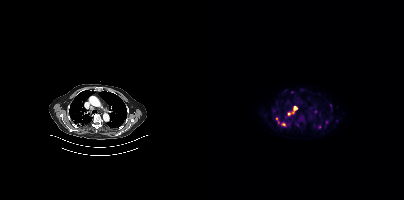
{"modality":"PSMA PET/CT","view":"axial","tracer":"18F","image_size":[404,200],"boxes_on":"pet_panel","coord_format":"x0,y0,x1,y1","partial":true,"lesion_bboxes":[[281,123,285,126],[294,106,297,110],[276,117,279,123]],"small_foci_centers":[[320,126],[292,92],[326,122],[315,111],[288,113]]}